- Left: CT. Right: PSMA PET, same axial level, 18F tracer
- acquired on GE Discovery 690
- slice 183 of 263
- PET matrix 256×256, 2.7 mm in-plane voxel size
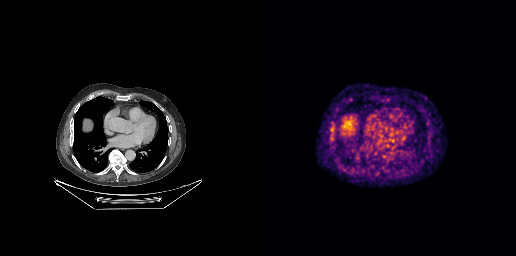
Findings: Coordinates are pixels of the whole 516×256 image, on the PET (right) panel. PSMA-avid tumor lesion bounding boxes (x0, y0)-(x1, y1): (331, 121)-(335, 125) | (340, 167)-(345, 171).